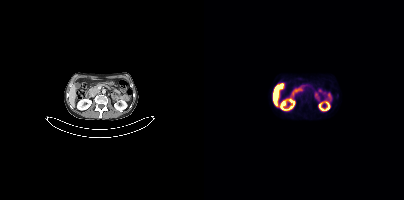
- Two-panel axial: CT | PSMA PET, [18F]PSMA-1007 tracer
- slice 191 of 427
Findings: Coordinates are pixels of the whole 404×200 image, on the PET (right) panel. Small PSMA-avid focus (2 to 4 PET voxels across) near (center x, center y): (337, 95).